Two-panel axial: CT | PSMA PET, [18F]PSMA-1007 tracer. PET matrix 200×200, 4.1 mm in-plane voxel size.
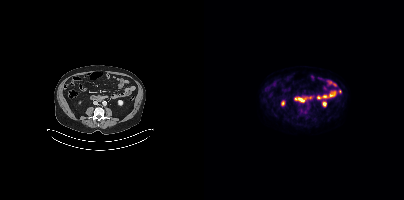
No PSMA-avid tumor lesions on this slice.